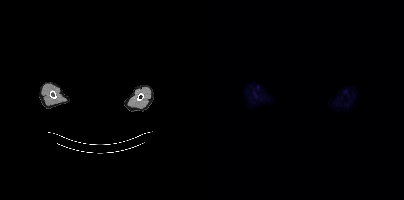
- the head region is masked for de-identification
- Left: CT. Right: PSMA PET, same axial level, 18F-PSMA tracer
- acquired on Siemens Biograph mCT Flow 20
- slice position z = -136 mm
Findings: This slice has no annotated PSMA-avid lesion.